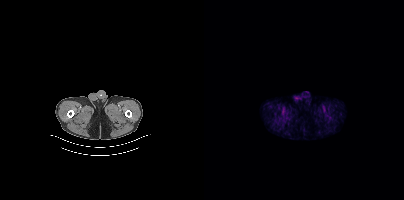
- Left: CT. Right: PSMA PET, same axial level, [18F]PSMA-1007 tracer
- slice 21 of 387
Findings: No PSMA-avid tumor lesions on this slice.